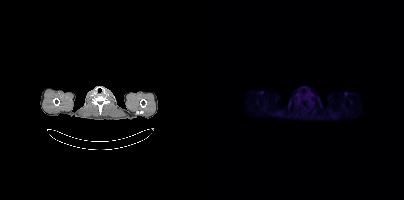
Left: CT. Right: PSMA PET, same axial level, [18F]PSMA-1007 tracer. No tumor lesions annotated on this slice.